- Left: CT. Right: PSMA PET, same axial level, 18F tracer
- acquired on GE Discovery 690
- slice 194 of 371
- PET matrix 256×256, 2.7 mm in-plane voxel size
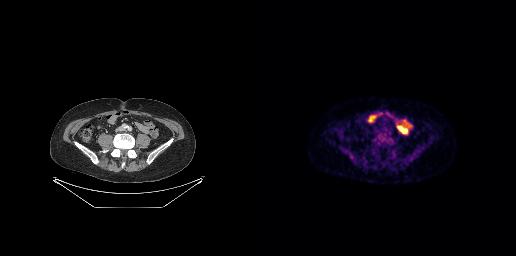
Findings: No PSMA-avid tumor lesions on this slice.